Left: CT. Right: PSMA PET, same axial level, [18F]PSMA-1007 tracer. Acquired on Siemens Biograph mCT Flow 20.
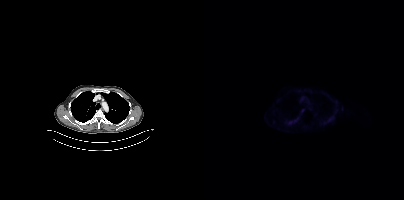
No PSMA-avid tumor lesions on this slice.